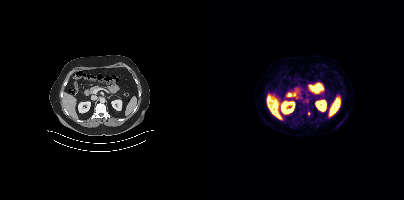
modality: PSMA PET/CT | tracer: [18F]PSMA-1007 | view: axial
Only PSMA-avid lesion pieces thinner than 2 PET voxels on this slice (not listed).